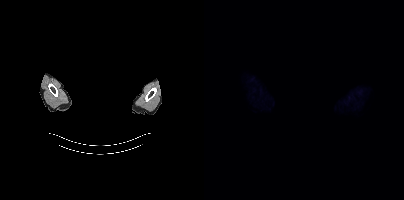
{"modality":"PSMA PET/CT","view":"axial","tracer":"18F","image_size":[404,200],"boxes_on":"pet_panel","coord_format":"x0,y0,x1,y1","redaction":"privacy mask over head","psma_avid_lesions":false}